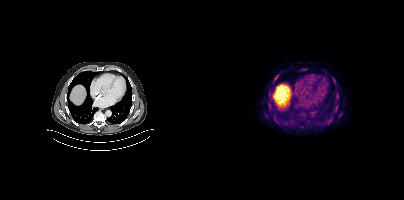
Left: CT. Right: PSMA PET, same axial level, 18F tracer. Acquired on Siemens Biograph mCT Flow 20. Slice 299 of 454. PET matrix 200×200, 4.1 mm in-plane voxel size. Coordinates are pixels of the whole 404×200 image, on the PET (right) panel. (showing 7 of 10 foci) PSMA-avid tumor lesion bounding boxes (x0, y0)-(x1, y1): (273, 77)-(276, 81); (333, 77)-(335, 81). Small PSMA-avid foci (2 to 4 PET voxels across) near (center x, center y): (269, 103); (266, 115); (331, 118); (304, 69); (277, 75).